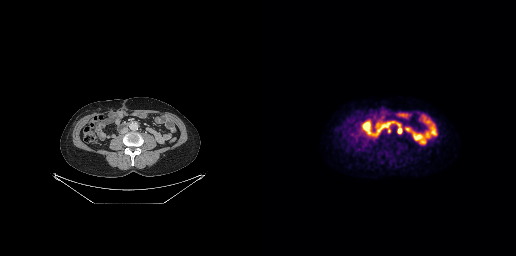
{"image_size":[516,256],"boxes_on":"pet_panel","coord_format":"x0,y0,x1,y1","lesion_bboxes":[[397,126,402,133],[388,127,390,132]],"modality":"PSMA PET/CT","view":"axial","tracer":"18F"}